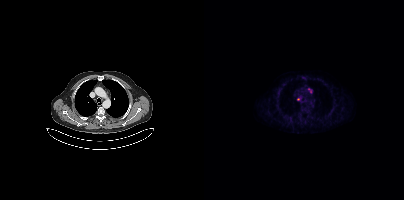
Coordinates are pixels of the whole 404×200 image, on the PET (right) panel. PSMA-avid tumor lesion bounding box (x0,y0,x1,y1): [308,88,311,92]. Small PSMA-avid focus (2 to 4 PET voxels across) near (center x, center y): (298, 99).